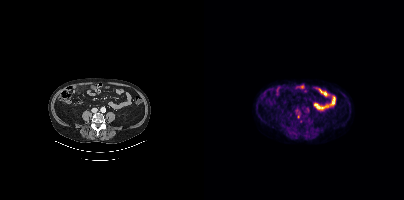
modality: PSMA PET/CT | tracer: 18F-PSMA | view: axial | PET matrix: 200×200
Only PSMA-avid lesion pieces thinner than 2 PET voxels on this slice (not listed).